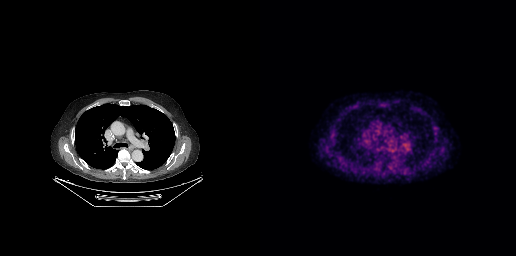
Technique: Left: CT. Right: PSMA PET, same axial level, 18F tracer. acquired on GE Discovery 690. slice position z = -415 mm. PET matrix 256×256, 2.7 mm in-plane voxel size.
Findings: No PSMA-avid tumor lesions on this slice.